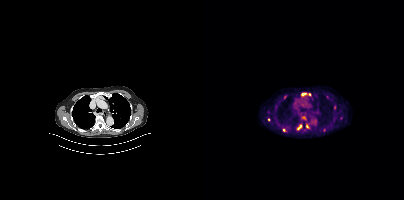
modality: PSMA PET/CT | tracer: 18F-PSMA | view: axial | PET matrix: 200×200
Coordinates are pixels of the whole 404×200 image, on the PET (right) panel. (showing 7 of 8 foci) PSMA-avid tumor lesion bounding boxes (x1, y1, x2, y2): x1=301 y1=93 x2=306 y2=95 | x1=297 y1=125 x2=301 y2=129. Small PSMA-avid foci (2 to 4 PET voxels across) near (center x, center y): (309, 94) | (307, 126) | (284, 130) | (284, 97) | (268, 119).